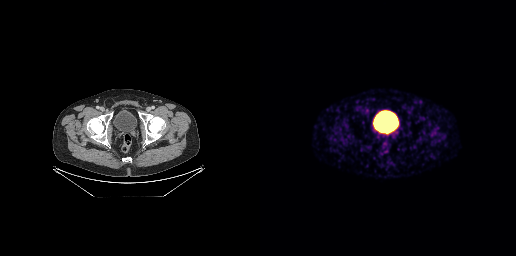
Only PSMA-avid lesion pieces thinner than 2 PET voxels on this slice (not listed).